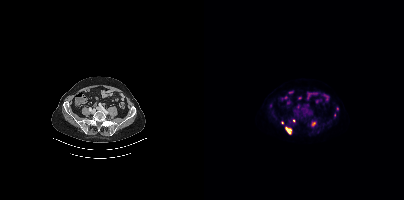
Coordinates are pixels of the whole 404×200 image, on the PET (right) panel. (showing 4 of 6 foci) PSMA-avid tumor lesion bounding boxes (x1, y1, x2, y2): x1=286 y1=127 x2=291 y2=133 | x1=312 y1=122 x2=315 y2=126. Small PSMA-avid foci (2 to 4 PET voxels across) near (center x, center y): (337, 108) | (293, 120).